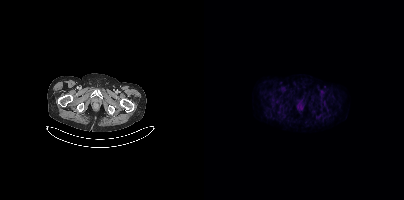
- Left: CT. Right: PSMA PET, same axial level, 18F-PSMA tracer
- slice position z = -939 mm
Findings: No PSMA-avid tumor lesions on this slice.